Two-panel axial: CT | PSMA PET, 18F-PSMA tracer.
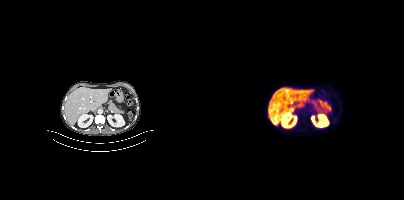
This slice has no annotated PSMA-avid lesion.